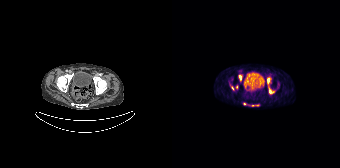
Coordinates are pixels of the whole 340×168 image, on the PET (right) panel. (showing 6 of 8 foci) PSMA-avid tumor lesion bounding boxes (x0, y0)-(x1, y1): (268, 87)-(274, 93) | (267, 78)-(270, 84) | (239, 75)-(242, 80). Small PSMA-avid foci (2 to 4 PET voxels across) near (center x, center y): (232, 87) | (236, 87) | (244, 103).